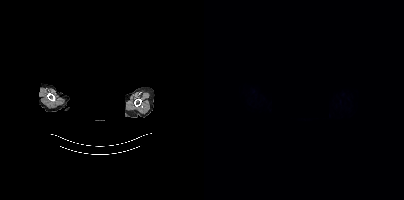
Technique: Paired axial CT (left) and PSMA PET (right), 18F-PSMA tracer. slice 360 of 395. PET matrix 200×200, 4.1 mm in-plane voxel size.
Note: Head region blanked for anonymization (face removed).
Findings: No PSMA-avid tumor lesions on this slice.